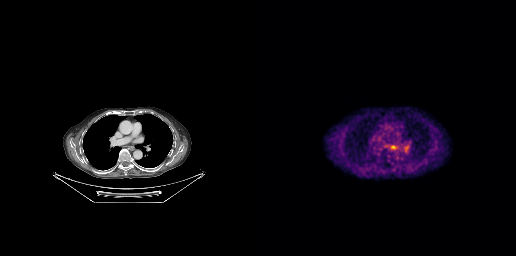
modality: PSMA PET/CT | tracer: [18F]PSMA-1007 | view: axial | PET matrix: 256×256
Coordinates are pixels of the whole 516×256 image, on the PET (right) panel. PSMA-avid tumor lesion bounding box (x1, y1, x2, y2): x1=391 y1=145 x2=395 y2=149.